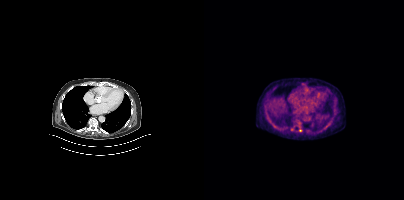
Left: CT. Right: PSMA PET, same axial level, 18F-PSMA tracer. Slice position z = -1182 mm. PET matrix 200×200, 4.1 mm in-plane voxel size. Coordinates are pixels of the whole 404×200 image, on the PET (right) panel. Small PSMA-avid focus (2 to 4 PET voxels across) near (center x, center y): (300, 130).